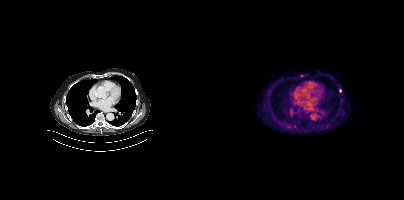
Coordinates are pixels of the whole 404×200 image, on the PET (right) panel. Small PSMA-avid focus (2 to 4 PET voxels across) near (center x, center y): (340, 90). Two-panel axial: CT | PSMA PET, 18F-PSMA tracer.